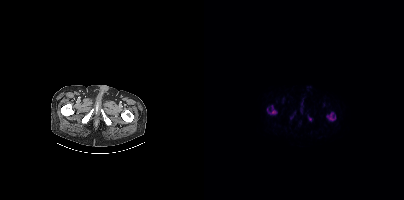
Two-panel axial: CT | PSMA PET, 18F-PSMA tracer. Slice 40 of 423. PET matrix 200×200, 4.1 mm in-plane voxel size. Coordinates are pixels of the whole 404×200 image, on the PET (right) panel. PSMA-avid tumor lesion bounding boxes (x1, y1, x2, y2): x1=327 y1=112 x2=335 y2=120 / x1=267 y1=105 x2=277 y2=114. Small PSMA-avid focus (2 to 4 PET voxels across) near (center x, center y): (310, 118).